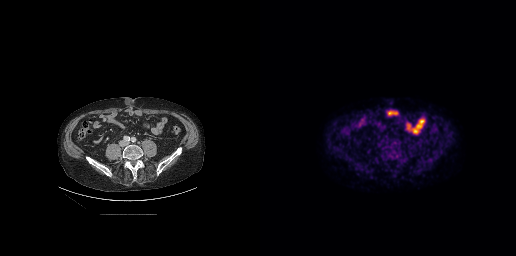
{"image_size":[516,256],"boxes_on":"pet_panel","coord_format":"x0,y0,x1,y1","lesion_bboxes":[],"small_foci_centers":[[398,143]],"modality":"PSMA PET/CT","view":"axial","tracer":"18F"}